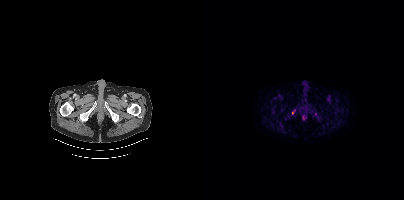
Paired axial CT (left) and PSMA PET (right), 18F-PSMA tracer. Acquired on Siemens Biograph mCT Flow 20. Slice position z = -1001 mm. Coordinates are pixels of the whole 404×200 image, on the PET (right) panel. PSMA-avid tumor lesion bounding box (x0, y0)-(x1, y1): (292, 110)-(295, 114).